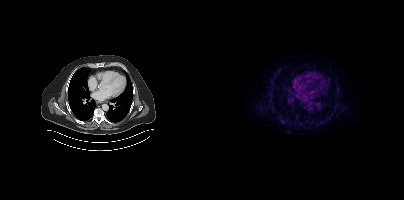
Paired axial CT (left) and PSMA PET (right), 18F-PSMA tracer. Acquired on Siemens Biograph mCT Flow 20. Coordinates are pixels of the whole 404×200 image, on the PET (right) panel. PSMA-avid tumor lesion bounding box (x0,y0,x1,y1): [280,119,283,123]. Small PSMA-avid focus (2 to 4 PET voxels across) near (center x, center y): (270, 99).